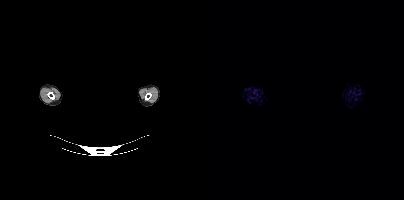
{"image_size":[404,200],"boxes_on":"pet_panel","coord_format":"x0,y0,x1,y1","psma_avid_lesions":false,"redaction":"privacy mask over head","modality":"PSMA PET/CT","view":"axial","tracer":"18F-PSMA"}